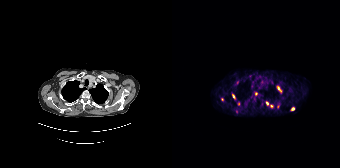
Paired axial CT (left) and PSMA PET (right), 68Ga-PSMA tracer. Acquired on Siemens Biograph 64-4R TruePoint.
Coordinates are pixels of the whole 340×168 image, on the PET (right) panel. PSMA-avid tumor lesion bounding boxes (partial; 4 more foci not listed):
| # | x0 | y0 | x1 | y1 |
|---|---|---|---|---|
| 1 | 232 | 94 | 234 | 98 |
| 2 | 278 | 87 | 281 | 91 |
Small PSMA-avid foci (2 to 4 PET voxels across) near (center x, center y): (292, 108); (256, 94); (267, 103); (272, 106); (236, 111).